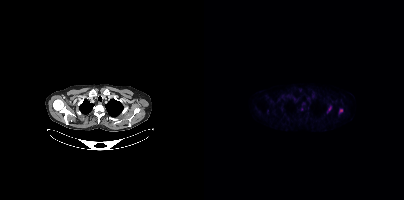
Technique: Paired axial CT (left) and PSMA PET (right), 18F-PSMA tracer. slice position z = 344 mm.
Findings: Coordinates are pixels of the whole 404×200 image, on the PET (right) panel. (showing 3 of 4 foci) PSMA-avid tumor lesion bounding box (x1, y1, x2, y2): x1=328 y1=106 x2=331 y2=110. Small PSMA-avid foci (2 to 4 PET voxels across) near (center x, center y): (340, 110) | (267, 110).